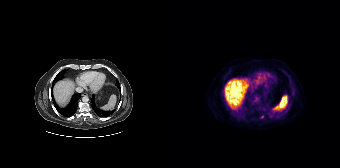
Findings: Coordinates are pixels of the whole 340×168 image, on the PET (right) panel. Small PSMA-avid focus (2 to 4 PET voxels across) near (center x, center y): (262, 116).
Technique: Left: CT. Right: PSMA PET, same axial level, 18F tracer. slice position z = -886 mm. PET matrix 168×168, 4.1 mm in-plane voxel size.